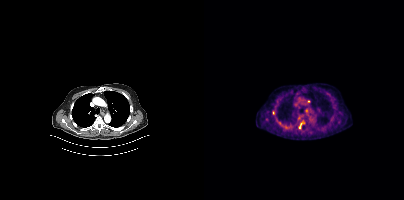
{"image_size":[404,200],"boxes_on":"pet_panel","coord_format":"x0,y0,x1,y1","partial":true,"lesion_bboxes":[[299,122,302,128]],"small_foci_centers":[[308,101]],"modality":"PSMA PET/CT","view":"axial","tracer":"18F"}